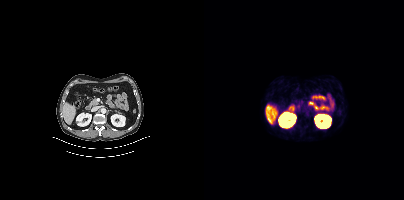
{"image_size":[404,200],"boxes_on":"pet_panel","coord_format":"x0,y0,x1,y1","psma_avid_lesions":false,"modality":"PSMA PET/CT","view":"axial","tracer":"68Ga-PSMA"}